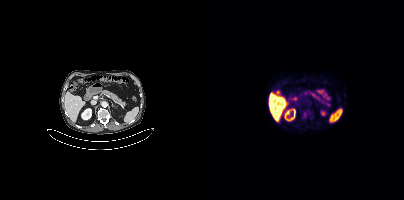
- Two-panel axial: CT | PSMA PET, [18F]PSMA-1007 tracer
Findings: Coordinates are pixels of the whole 404×200 image, on the PET (right) panel. Small PSMA-avid focus (2 to 4 PET voxels across) near (center x, center y): (304, 114).